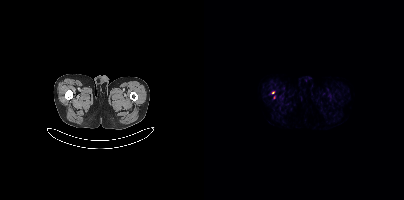
Left: CT. Right: PSMA PET, same axial level, 18F-PSMA tracer. PET matrix 200×200, 4.1 mm in-plane voxel size. Coordinates are pixels of the whole 404×200 image, on the PET (right) panel. Small PSMA-avid focus (2 to 4 PET voxels across) near (center x, center y): (272, 92).